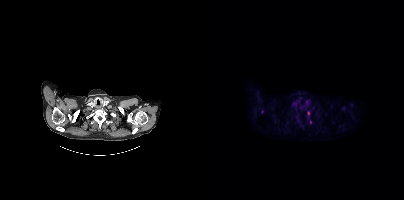
Coordinates are pixels of the whole 404×200 image, on the PET (right) panel. (showing 1 of 2 foci) Small PSMA-avid focus (2 to 4 PET voxels across) near (center x, center y): (308, 112).